Technique: Left: CT. Right: PSMA PET, same axial level, 18F tracer. acquired on Siemens Biograph mCT Flow 20. slice 190 of 419. PET matrix 200×200, 4.1 mm in-plane voxel size.
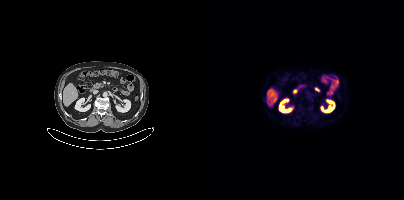
Findings: No PSMA-avid tumor lesions on this slice.